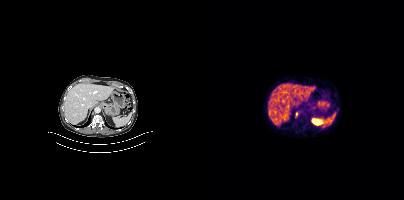
Technique: Paired axial CT (left) and PSMA PET (right), [68Ga]Ga-PSMA-11 tracer. acquired on Siemens Biograph mCT Flow 20.
Findings: Coordinates are pixels of the whole 404×200 image, on the PET (right) panel. PSMA-avid tumor lesion bounding box (x0,y0,x1,y1): [296,112,297,116].